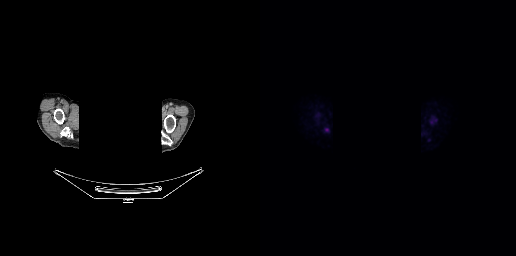
redaction: face masked with black rectangle | modality: PSMA PET/CT | tracer: 18F-PSMA | view: axial
Coordinates are pixels of the whole 516×256 image, on the PET (right) panel. Small PSMA-avid focus (2 to 4 PET voxels across) near (center x, center y): (326, 129).